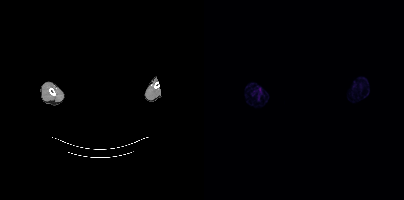
{"modality":"PSMA PET/CT","view":"axial","tracer":"18F","image_size":[404,200],"boxes_on":"pet_panel","coord_format":"x0,y0,x1,y1","redaction":"facial region redacted","psma_avid_lesions":false}